Two-panel axial: CT | PSMA PET, 68Ga tracer.
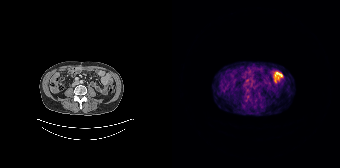
Negative for PSMA-avid disease on this slice.